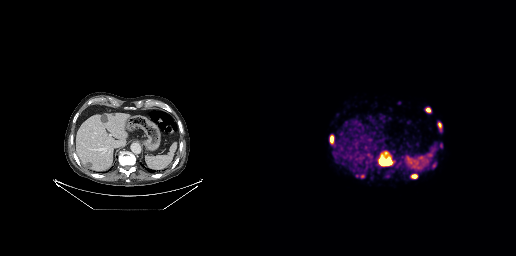
Coordinates are pixels of the whole 516×256 image, on the PET (right) panel. PSMA-avid tumor lesion bounding boxes (partial; 1 more focus not listed):
| # | x0 | y0 | x1 | y1 |
|---|---|---|---|---|
| 1 | 380 | 159 | 390 | 165 |
| 2 | 330 | 135 | 333 | 143 |
| 3 | 425 | 107 | 430 | 112 |
| 4 | 412 | 174 | 417 | 178 |
| 5 | 438 | 122 | 441 | 128 |
| 6 | 383 | 153 | 387 | 156 |
Small PSMA-avid focus (2 to 4 PET voxels across) near (center x, center y): (362, 176).
Paired axial CT (left) and PSMA PET (right), [68Ga]Ga-PSMA-11 tracer. PET matrix 256×256, 2.7 mm in-plane voxel size.